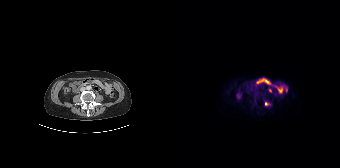
Coordinates are pixels of the whole 340×168 image, on the PET (right) panel. Small PSMA-avid focus (2 to 4 PET voxels across) near (center x, center y): (266, 103).